Two-panel axial: CT | PSMA PET, 18F tracer. Slice position z = -1437 mm.
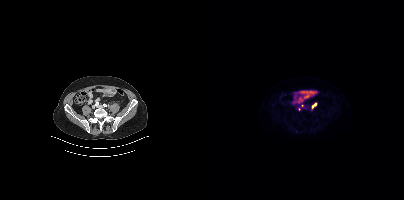
Coordinates are pixels of the whole 404×200 image, on the PET (right) panel. PSMA-avid tumor lesion bounding boxes (partial; 2 more foci not listed):
| # | x0 | y0 | x1 | y1 |
|---|---|---|---|---|
| 1 | 312 | 102 | 316 | 108 |